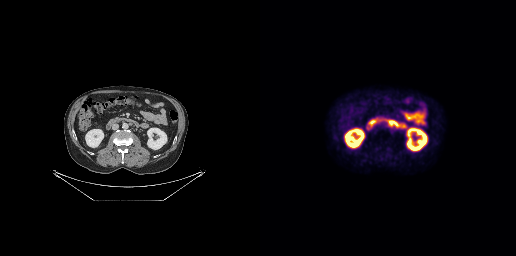
Left: CT. Right: PSMA PET, same axial level, 18F-PSMA tracer. PET matrix 256×256, 2.7 mm in-plane voxel size.
Coordinates are pixels of the whole 516×256 image, on the PET (right) panel. PSMA-avid tumor lesion bounding boxes:
| # | x0 | y0 | x1 | y1 |
|---|---|---|---|---|
| 1 | 388 | 122 | 394 | 126 |